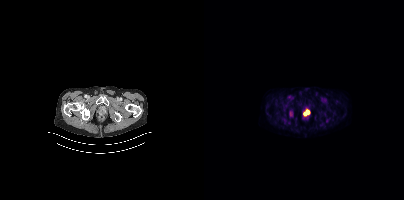
Coordinates are pixels of the whole 404×200 image, on the PET (right) panel. PSMA-avid tumor lesion bounding boxes (x0,y0,x1,y1): [304,110,309,115] [289,111,292,116].